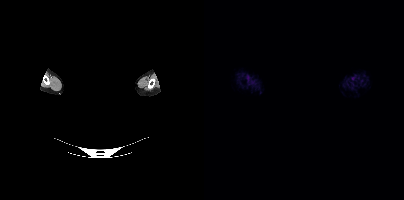
No tumor lesions annotated on this slice.
de-identification: privacy mask over head | modality: PSMA PET/CT | tracer: 18F | view: axial